modality: PSMA PET/CT | tracer: [68Ga]Ga-PSMA-11 | view: axial
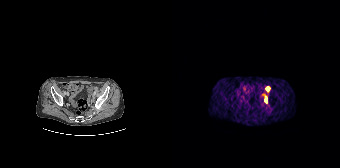
Coordinates are pixels of the whole 340×168 image, on the PET (right) panel. PSMA-avid tumor lesion bounding box (x1, y1, x2, y2): x1=265 y1=97 x2=266 y2=102. Small PSMA-avid foci (2 to 4 PET voxels across) near (center x, center y): (267, 88); (264, 95).